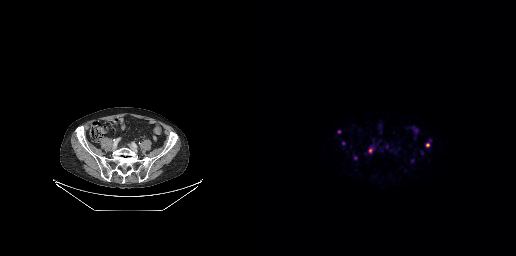
{"modality":"PSMA PET/CT","view":"axial","tracer":"[68Ga]Ga-PSMA-11","image_size":[516,256],"boxes_on":"pet_panel","coord_format":"x0,y0,x1,y1","lesion_bboxes":[[369,148,372,152]],"small_foci_centers":[[427,144],[339,131],[355,157]]}